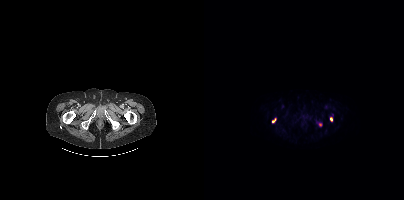
Technique: Left: CT. Right: PSMA PET, same axial level, 18F tracer.
Findings: Coordinates are pixels of the whole 404×200 image, on the PET (right) panel. PSMA-avid tumor lesion bounding boxes (x0, y0)-(x1, y1): (330, 117)-(332, 121) | (272, 118)-(275, 122). Small PSMA-avid focus (2 to 4 PET voxels across) near (center x, center y): (320, 124).